Left: CT. Right: PSMA PET, same axial level, 18F tracer. Acquired on Siemens Biograph mCT Flow 20. Slice 203 of 421. PET matrix 200×200, 4.1 mm in-plane voxel size.
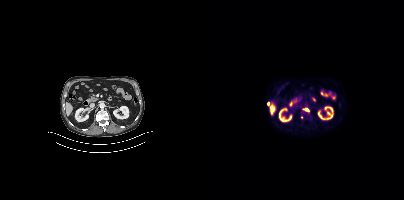
Coordinates are pixels of the whole 404×200 image, on the PET (right) panel. (showing 1 of 2 foci) Small PSMA-avid focus (2 to 4 PET voxels across) near (center x, center y): (306, 109).